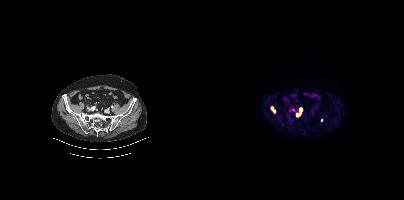
Coordinates are pixels of the whole 404×200 image, on the PET (right) panel. (showing 3 of 5 foci) PSMA-avid tumor lesion bounding boxes (x1, y1, x2, y2): x1=271 y1=107 x2=275 y2=112 | x1=296 y1=113 x2=300 y2=116. Small PSMA-avid focus (2 to 4 PET voxels across) near (center x, center y): (300, 109). Left: CT. Right: PSMA PET, same axial level, 18F tracer. Acquired on Siemens Biograph mCT Flow 20.